- Left: CT. Right: PSMA PET, same axial level, [18F]PSMA-1007 tracer
- acquired on Siemens Biograph 64-4R TruePoint
- PET matrix 168×168, 4.1 mm in-plane voxel size
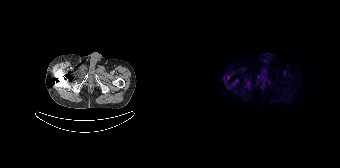
Findings: Negative for PSMA-avid disease on this slice.